Technique: Left: CT. Right: PSMA PET, same axial level, 18F-PSMA tracer.
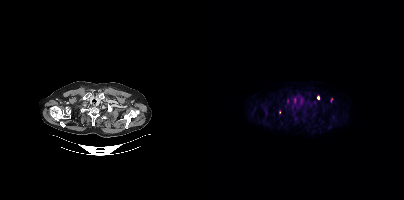
Findings: Coordinates are pixels of the whole 404×200 image, on the PET (right) panel. (showing 2 of 4 foci) Small PSMA-avid foci (2 to 4 PET voxels across) near (center x, center y): (318, 97); (279, 112).